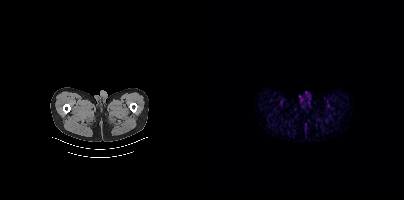
Two-panel axial: CT | PSMA PET, [68Ga]Ga-PSMA-11 tracer. PET matrix 200×200, 4.1 mm in-plane voxel size. Negative for PSMA-avid disease on this slice.